- Two-panel axial: CT | PSMA PET, [18F]PSMA-1007 tracer
- PET matrix 200×200, 4.1 mm in-plane voxel size
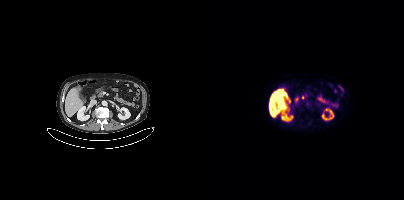
Findings: No PSMA-avid tumor lesions on this slice.